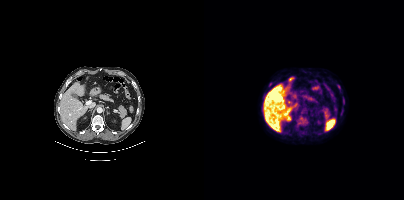
- Paired axial CT (left) and PSMA PET (right), 18F tracer
Findings: Coordinates are pixels of the whole 404×200 image, on the PET (right) panel. Small PSMA-avid focus (2 to 4 PET voxels across) near (center x, center y): (344, 106).